Left: CT. Right: PSMA PET, same axial level, 18F-PSMA tracer. Slice position z = -504 mm.
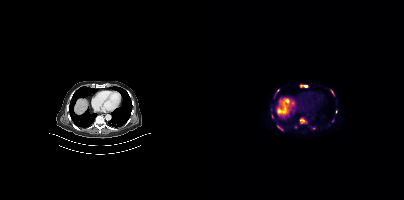
Coordinates are pixels of the whole 404×200 image, on the PET (right) panel. PSMA-avid tumor lesion bounding boxes (partial; 2 more foci not listed):
| # | x0 | y0 | x1 | y1 |
|---|---|---|---|---|
| 1 | 278 | 126 | 283 | 130 |
| 2 | 300 | 119 | 304 | 121 |
Small PSMA-avid foci (2 to 4 PET voxels across) near (center x, center y): (305, 86); (332, 91); (277, 90).